Face de-identified by blanking a block of the head.
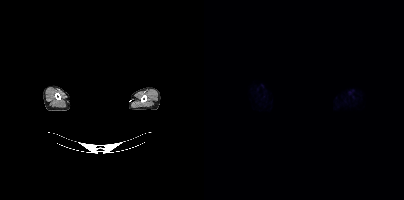
No tumor lesions annotated on this slice.